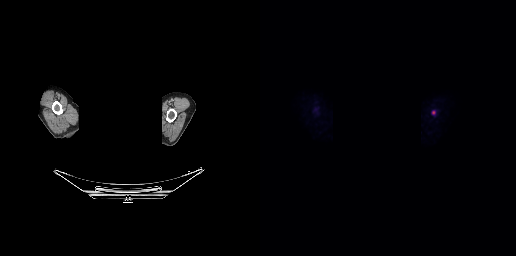
Coordinates are pixels of the whole 516×256 image, on the PET (right) panel. PSMA-avid tumor lesion bounding box (x1, y1, x2, y2): x1=432 y1=110 x2=435 y2=114. Two-panel axial: CT | PSMA PET, [18F]PSMA-1007 tracer. Acquired on GE Discovery 690. PET matrix 256×256, 2.7 mm in-plane voxel size. Facial anatomy redacted by setting a rectangular region of the head to black.